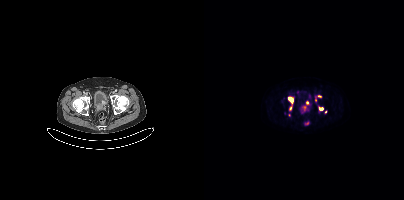
Findings: Coordinates are pixels of the whole 404×200 image, on the PET (right) panel. (showing 7 of 8 foci) PSMA-avid tumor lesion bounding boxes (x0, y0)-(x1, y1): (288, 97)-(293, 103); (315, 95)-(321, 101); (302, 106)-(306, 110); (319, 108)-(323, 109). Small PSMA-avid foci (2 to 4 PET voxels across) near (center x, center y): (290, 108); (307, 103); (325, 111).
Technique: Left: CT. Right: PSMA PET, same axial level, [18F]PSMA-1007 tracer. acquired on Siemens Biograph mCT Flow 20. PET matrix 200×200, 4.1 mm in-plane voxel size.